Left: CT. Right: PSMA PET, same axial level, 18F-PSMA tracer. Slice 125 of 413. PET matrix 200×200, 4.1 mm in-plane voxel size.
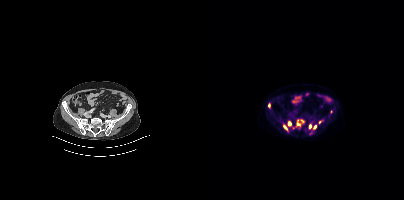
Coordinates are pixels of the whole 404×200 image, on the PET (right) panel. (showing 8 of 10 foci) PSMA-avid tumor lesion bounding boxes (x1, y1, x2, y2): x1=288 y1=121 x2=291 y2=125 / x1=283 y1=125 x2=287 y2=129 / x1=313 y1=125 x2=316 y2=129 / x1=309 y1=124 x2=311 y2=128 / x1=268 y1=103 x2=270 y2=107. Small PSMA-avid foci (2 to 4 PET voxels across) near (center x, center y): (319, 121) / (298, 124) / (303, 121).